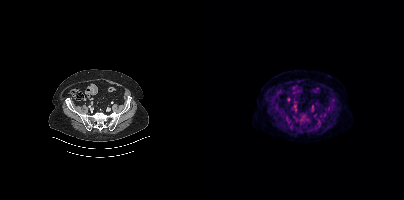
{"modality":"PSMA PET/CT","view":"axial","tracer":"18F","image_size":[404,200],"boxes_on":"pet_panel","coord_format":"x0,y0,x1,y1","psma_avid_lesions":false}